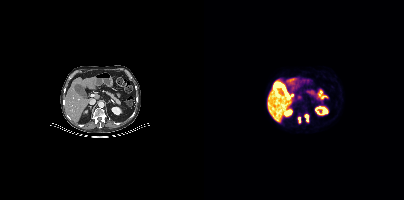
Technique: Left: CT. Right: PSMA PET, same axial level, 18F tracer. acquired on Siemens Biograph mCT Flow 20. slice 664 of 963. PET matrix 200×200, 4.1 mm in-plane voxel size.
Findings: Coordinates are pixels of the whole 404×200 image, on the PET (right) panel. PSMA-avid tumor lesion bounding boxes (x0, y0)-(x1, y1): (305, 115)-(308, 122) | (298, 117)-(300, 123).